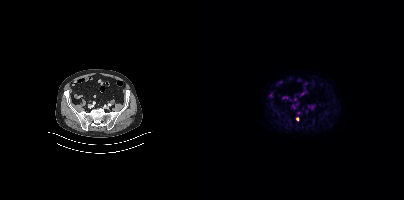
modality: PSMA PET/CT | tracer: 18F-PSMA | view: axial | PET matrix: 200×200
Coordinates are pixels of the whole 404×200 image, on the PET (right) panel. Small PSMA-avid foci (2 to 4 PET voxels across) near (center x, center y): (297, 118) | (270, 94).